Left: CT. Right: PSMA PET, same axial level, 18F tracer. Acquired on Siemens Biograph mCT Flow 20. Slice position z = -479 mm.
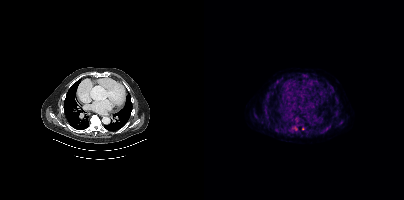
Coordinates are pixels of the whole 404×200 image, on the PET (right) panel. (showing 2 of 3 foci) Small PSMA-avid foci (2 to 4 PET voxels across) near (center x, center y): (295, 128); (302, 128).